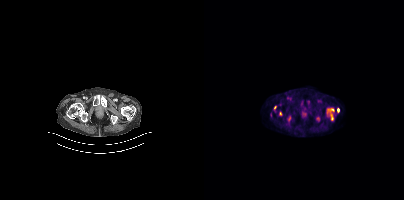
{"modality":"PSMA PET/CT","view":"axial","tracer":"18F-PSMA","image_size":[404,200],"boxes_on":"pet_panel","coord_format":"x0,y0,x1,y1","lesion_bboxes":[],"small_foci_centers":[[280,113]]}